modality: PSMA PET/CT | tracer: 18F-PSMA | view: axial
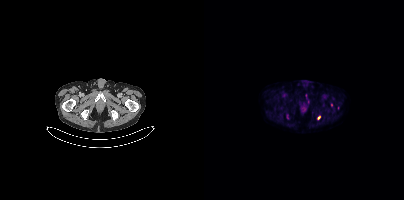
Coordinates are pixels of the whole 404×200 image, on the PET (right) panel. (showing 2 of 6 foci) Small PSMA-avid foci (2 to 4 PET voxels across) near (center x, center y): (318, 117), (331, 104).